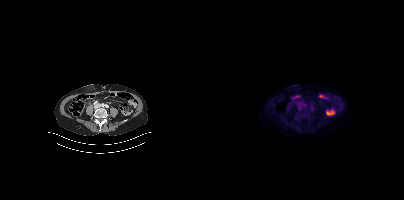
No tumor lesions annotated on this slice.